- Paired axial CT (left) and PSMA PET (right), 18F tracer
- acquired on Siemens Biograph mCT Flow 20
- PET matrix 200×200, 4.1 mm in-plane voxel size
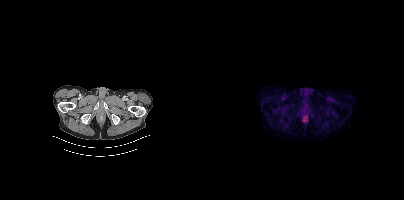
Findings: No PSMA-avid tumor lesions on this slice.